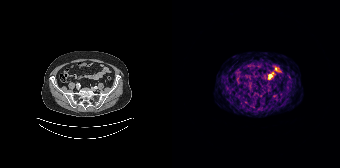
No tumor lesions annotated on this slice.
modality: PSMA PET/CT | tracer: 68Ga-PSMA | view: axial